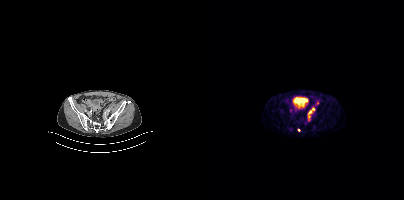
Coordinates are pixels of the whole 404×200 image, on the PET (right) panel. (showing 2 of 3 foci) PSMA-avid tumor lesion bounding box (x1, y1, x2, y2): x1=308 y1=107 x2=314 y2=117. Small PSMA-avid focus (2 to 4 PET voxels across) near (center x, center y): (298, 129).